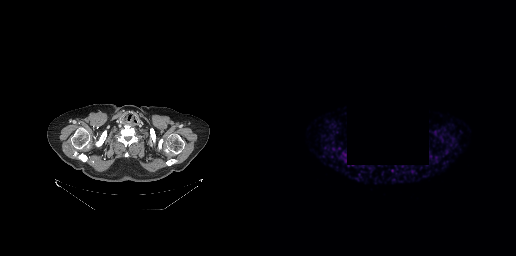
Negative for PSMA-avid disease on this slice.
modality: PSMA PET/CT | tracer: [68Ga]Ga-PSMA-11 | view: axial | PET matrix: 256×256 | deidentification: black rectangle is a privacy mask